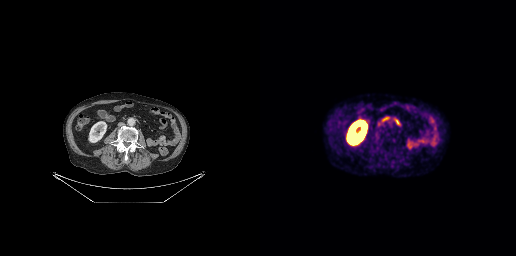
{"modality":"PSMA PET/CT","view":"axial","tracer":"18F","image_size":[516,256],"boxes_on":"pet_panel","coord_format":"x0,y0,x1,y1","psma_avid_lesions":false}